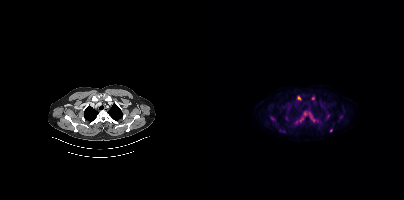
Coordinates are pixels of the whole 404×200 image, on the PET (right) panel. PSMA-avid tumor lesion bounding boxes (x0, y0)-(x1, y1): (295, 116)-(304, 124) / (309, 113)-(315, 122) / (279, 129)-(285, 132). Small PSMA-avid foci (2 to 4 PET voxels across) near (center x, center y): (298, 97) / (328, 115) / (313, 98) / (331, 130) / (272, 118) / (304, 113).